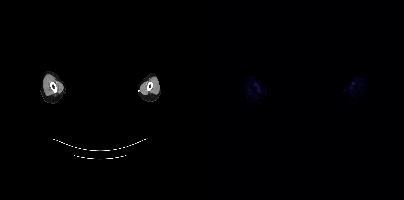
{"image_size":[404,200],"boxes_on":"pet_panel","coord_format":"x0,y0,x1,y1","psma_avid_lesions":false,"deidentification":"head region blacked out before release","modality":"PSMA PET/CT","view":"axial","tracer":"18F"}